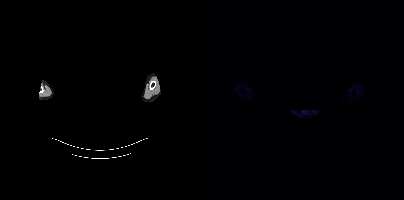
{"image_size":[404,200],"boxes_on":"pet_panel","coord_format":"x0,y0,x1,y1","psma_avid_lesions":false,"deidentification":"privacy mask over head","modality":"PSMA PET/CT","view":"axial","tracer":"68Ga-PSMA"}